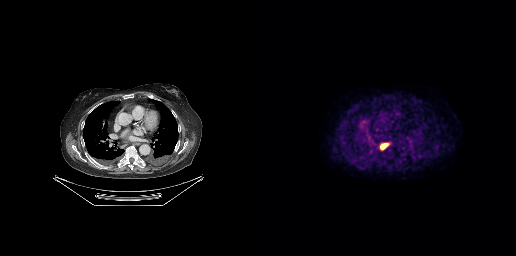
Coordinates are pixels of the whole 516×256 image, on the PET (right) panel. PSMA-avid tumor lesion bounding boxes:
| # | x0 | y0 | x1 | y1 |
|---|---|---|---|---|
| 1 | 380 | 142 | 390 | 149 |
Left: CT. Right: PSMA PET, same axial level, [18F]PSMA-1007 tracer. Slice position z = -404 mm.